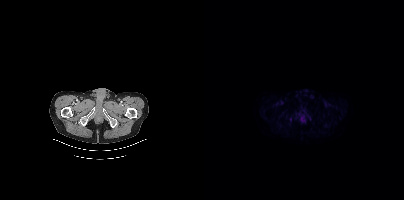
{"modality":"PSMA PET/CT","view":"axial","tracer":"[18F]PSMA-1007","image_size":[404,200],"boxes_on":"pet_panel","coord_format":"x0,y0,x1,y1","lesion_bboxes":[],"small_foci_centers":[[290,118]]}